modality: PSMA PET/CT | tracer: 18F-PSMA | view: axial
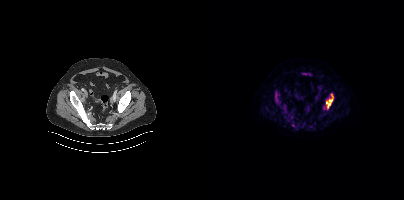
Coordinates are pixels of the whole 404×200 image, on the PET (right) panel. PSMA-avid tumor lesion bounding box (x1, y1, x2, y2): x1=326 y1=93 x2=333 y2=108.